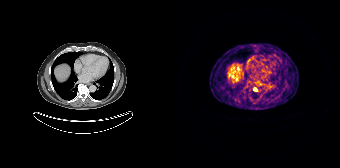
Paired axial CT (left) and PSMA PET (right), 68Ga-PSMA tracer. Acquired on Siemens Biograph 64-4R TruePoint. Slice position z = 1491 mm. PET matrix 168×168, 4.1 mm in-plane voxel size. Coordinates are pixels of the whole 340×168 image, on the PET (right) panel. PSMA-avid tumor lesion bounding box (x1, y1, x2, y2): x1=253 y1=88 x2=257 y2=91.